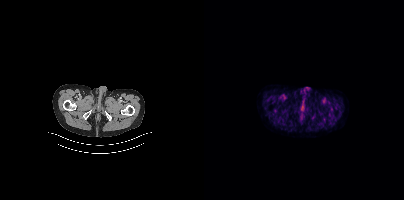
{"modality":"PSMA PET/CT","view":"axial","tracer":"18F","image_size":[404,200],"boxes_on":"pet_panel","coord_format":"x0,y0,x1,y1","psma_avid_lesions":false}